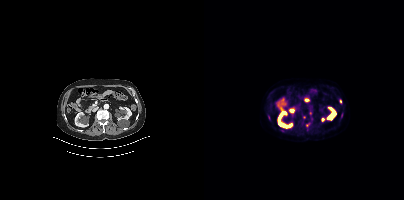
Paired axial CT (left) and PSMA PET (right), [18F]PSMA-1007 tracer. Coordinates are pixels of the whole 404×200 image, on the PET (right) panel. (showing 4 of 7 foci) Small PSMA-avid foci (2 to 4 PET voxels across) near (center x, center y): (340, 101); (307, 125); (268, 117); (310, 112).